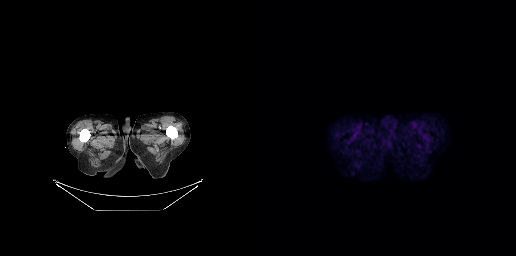
Technique: Two-panel axial: CT | PSMA PET, [18F]PSMA-1007 tracer.
Findings: Negative for PSMA-avid disease on this slice.